Technique: Two-panel axial: CT | PSMA PET, 18F-PSMA tracer. PET matrix 200×200, 4.1 mm in-plane voxel size.
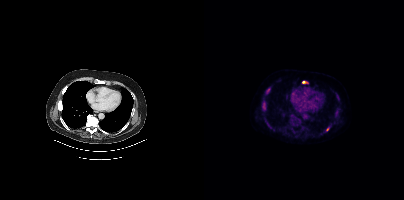
Findings: Coordinates are pixels of the whole 404×200 image, on the PET (right) panel. PSMA-avid tumor lesion bounding boxes (x1, y1, x2, y2): x1=262 y1=101 x2=265 y2=108; x1=266 y1=88 x2=270 y2=94; x1=302 y1=81 x2=308 y2=83. Small PSMA-avid focus (2 to 4 PET voxels across) near (center x, center y): (327, 128).